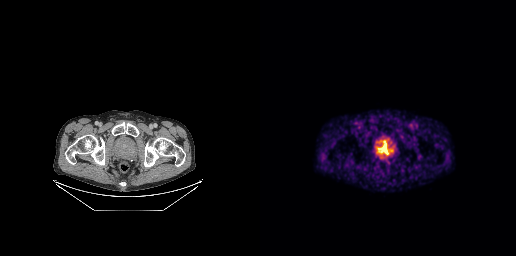
Coordinates are pixels of the whole 516×256 image, on the PET (right) panel. PSMA-avid tumor lesion bounding box (x0,y0,x1,y1): [380,146,388,154].